An anonymization step blacked out a rectangle over the head in this scan. Two-panel axial: CT | PSMA PET, 18F-PSMA tracer. Slice position z = -1010 mm.
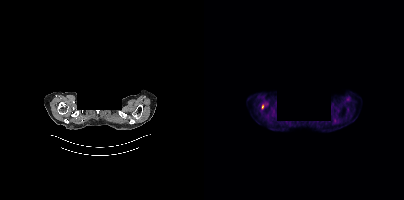
Only PSMA-avid lesion pieces thinner than 2 PET voxels on this slice (not listed).